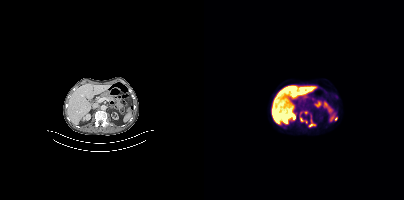
{"modality":"PSMA PET/CT","view":"axial","tracer":"[18F]PSMA-1007","image_size":[404,200],"boxes_on":"pet_panel","coord_format":"x0,y0,x1,y1","partial":true,"lesion_bboxes":[[308,116,315,126],[300,112,307,123]],"small_foci_centers":[[305,112],[335,118]]}